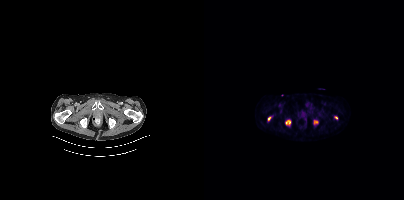
Coordinates are pixels of the whole 404×200 image, on the PET (right) panel. PSMA-avid tumor lesion bounding boxes (x0, y0)-(x1, y1): (285, 120)-(290, 124); (314, 120)-(318, 124). Small PSMA-avid foci (2 to 4 PET voxels across) near (center x, center y): (269, 118); (336, 117).